Two-panel axial: CT | PSMA PET, 18F-PSMA tracer. PET matrix 200×200, 4.1 mm in-plane voxel size.
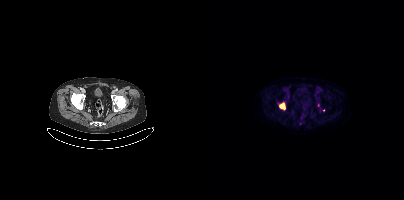
Coordinates are pixels of the whole 404×200 image, on the PET (right) panel. PSMA-avid tumor lesion bounding boxes (partial; 2 more foci not listed):
| # | x0 | y0 | x1 | y1 |
|---|---|---|---|---|
| 1 | 279 | 102 | 284 | 109 |